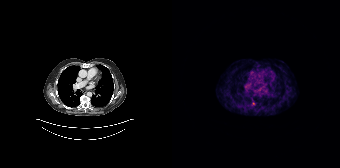
Coordinates are pixels of the whole 340×168 image, on the PET (right) panel. Small PSMA-avid focus (2 to 4 PET voxels across) near (center x, center y): (253, 103).